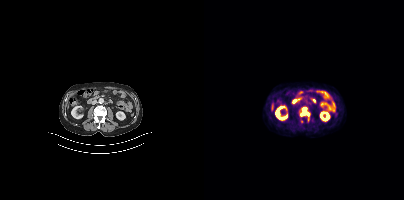
{"modality":"PSMA PET/CT","view":"axial","tracer":"18F-PSMA","image_size":[404,200],"boxes_on":"pet_panel","coord_format":"x0,y0,x1,y1","lesion_bboxes":[[300,107,309,120]]}